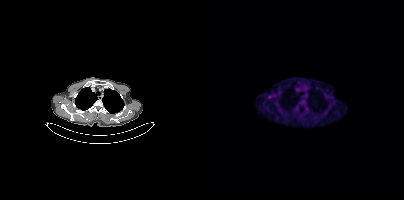
Left: CT. Right: PSMA PET, same axial level, 18F tracer. PET matrix 200×200, 4.1 mm in-plane voxel size. Coordinates are pixels of the whole 404×200 image, on the PET (right) panel. Small PSMA-avid focus (2 to 4 PET voxels across) near (center x, center y): (269, 97).